modality: PSMA PET/CT | tracer: 18F | view: axial | PET matrix: 200×200
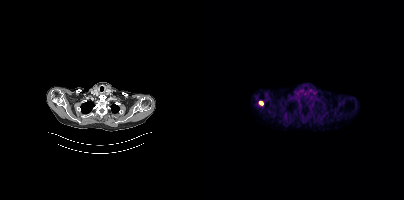
Coordinates are pixels of the whole 404×200 image, on the PET (right) panel. PSMA-avid tumor lesion bounding box (x1, y1, x2, y2): x1=259 y1=101 x2=263 y2=105.